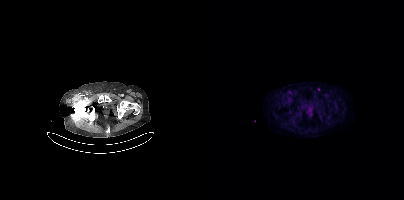
Findings: Coordinates are pixels of the whole 404×200 image, on the PET (right) panel. Small PSMA-avid foci (2 to 4 PET voxels across) near (center x, center y): (289, 92); (318, 89).
- Two-panel axial: CT | PSMA PET, [18F]PSMA-1007 tracer